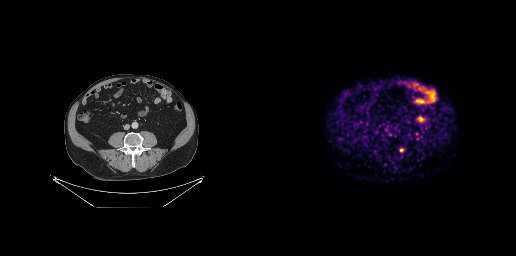
Coordinates are pixels of the whole 516×256 image, on the PET (right) panel. PSMA-avid tumor lesion bounding box (x1, y1, x2, y2): x1=399 y1=148 x2=403 y2=152.